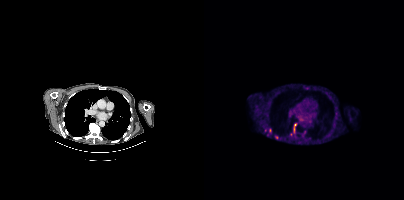
Coordinates are pixels of the whole 404×200 image, on the PET (right) panel. PSMA-avid tumor lesion bounding boxes (partial; 4 more foci not listed):
| # | x0 | y0 | x1 | y1 |
|---|---|---|---|---|
| 1 | 293 | 123 | 296 | 132 |
Small PSMA-avid foci (2 to 4 PET voxels across) near (center x, center y): (267, 135); (276, 137).
Two-panel axial: CT | PSMA PET, 18F-PSMA tracer. Acquired on Siemens Biograph mCT Flow 20. Slice 263 of 403. PET matrix 200×200, 4.1 mm in-plane voxel size.